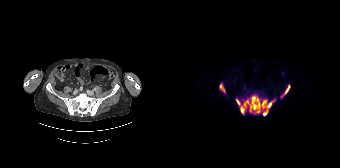
Paired axial CT (left) and PSMA PET (right), 18F tracer. Acquired on Siemens Biograph 64-4R TruePoint. Slice 58 of 165.
Coordinates are pixels of the whole 340×168 image, on the PET (right) panel. PSMA-avid tumor lesion bounding boxes:
| # | x0 | y0 | x1 | y1 |
|---|---|---|---|---|
| 1 | 235 | 94 | 273 | 116 |
| 2 | 219 | 82 | 225 | 93 |
| 3 | 280 | 87 | 289 | 98 |
Small PSMA-avid focus (2 to 4 PET voxels across) near (center x, center y): (274, 99).